- Two-panel axial: CT | PSMA PET, [18F]PSMA-1007 tracer
- acquired on Siemens Biograph mCT Flow 20
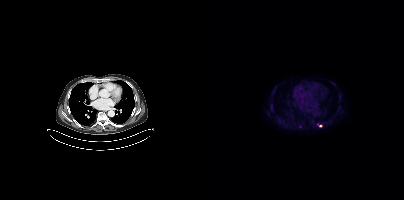
Findings: Coordinates are pixels of the whole 404×200 image, on the PET (right) panel. PSMA-avid tumor lesion bounding box (x1, y1, x2, y2): x1=317 y1=123 x2=322 y2=127. Small PSMA-avid focus (2 to 4 PET voxels across) near (center x, center y): (271, 104).